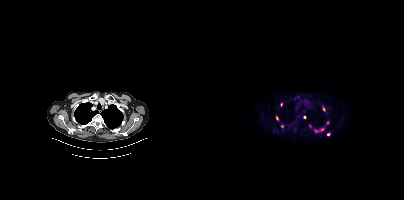
Two-panel axial: CT | PSMA PET, [68Ga]Ga-PSMA-11 tracer. PET matrix 200×200, 4.1 mm in-plane voxel size.
Coordinates are pixels of the whole 404×200 image, on the PET (right) panel. PSMA-avid tumor lesion bounding boxes:
| # | x0 | y0 | x1 | y1 |
|---|---|---|---|---|
| 1 | 322 | 107 | 325 | 111 |
Small PSMA-avid foci (2 to 4 PET voxels across) near (center x, center y): (321, 129); (277, 117); (304, 117); (316, 131); (328, 134); (298, 97); (327, 122); (281, 104); (282, 126); (294, 98); (309, 125).